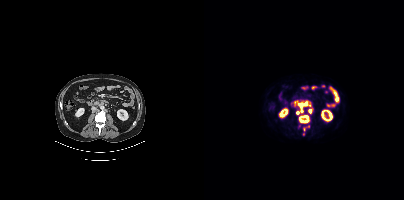
- Paired axial CT (left) and PSMA PET (right), [18F]PSMA-1007 tracer
- acquired on Siemens Biograph mCT Flow 20
- slice position z = -1349 mm
- PET matrix 200×200, 4.1 mm in-plane voxel size
Findings: Coordinates are pixels of the whole 404×200 image, on the PET (right) panel. (showing 5 of 7 foci) PSMA-avid tumor lesion bounding boxes (x1, y1, x2, y2): x1=299 y1=115 x2=309 y2=123; x1=299 y1=101 x2=310 y2=112. Small PSMA-avid foci (2 to 4 PET voxels across) near (center x, center y): (309, 110); (297, 112); (303, 134).